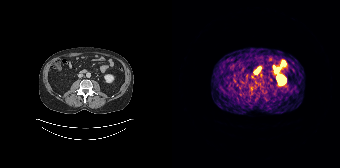
{"modality":"PSMA PET/CT","view":"axial","tracer":"68Ga-PSMA","image_size":[340,168],"boxes_on":"pet_panel","coord_format":"x0,y0,x1,y1","psma_avid_lesions":false}